Two-panel axial: CT | PSMA PET, 18F tracer. Acquired on GE Discovery 690. Slice position z = -369 mm. PET matrix 256×256, 2.7 mm in-plane voxel size.
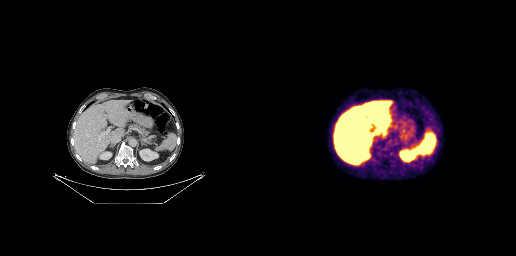
Negative for PSMA-avid disease on this slice.